Head region blanked for anonymization (face removed).
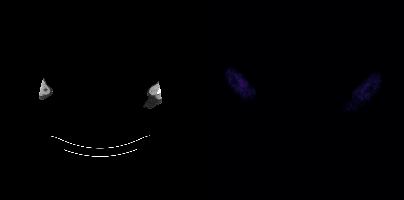
Negative for PSMA-avid disease on this slice.